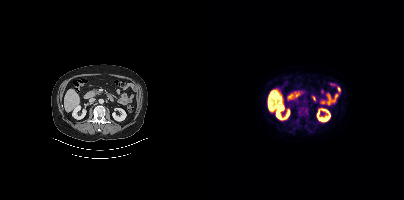
modality: PSMA PET/CT | tracer: [18F]PSMA-1007 | view: axial
Coordinates are pixels of the whole 404×200 image, on the PET (right) panel. PSMA-avid tumor lesion bounding box (x0, y0)-(x1, y1): (297, 106)-(308, 119). Small PSMA-avid focus (2 to 4 PET voxels across) near (center x, center y): (297, 120).